modality: PSMA PET/CT | tracer: [18F]PSMA-1007 | view: axial | PET matrix: 200×200
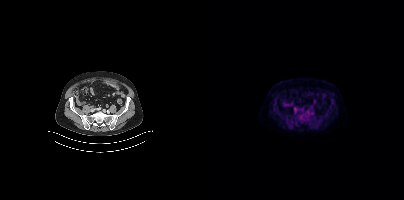
Coordinates are pixels of the whole 404×200 image, on the PET (right) panel. PSMA-avid tumor lesion bounding box (x1, y1, x2, y2): x1=294 y1=107 x2=297 y2=112.